Paired axial CT (left) and PSMA PET (right), [68Ga]Ga-PSMA-11 tracer. Slice 72 of 195. PET matrix 168×168, 4.1 mm in-plane voxel size.
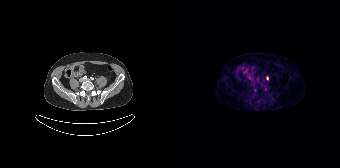
Coordinates are pixels of the whole 340×168 image, on the PET (right) panel. Small PSMA-avid focus (2 to 4 PET voxels across) near (center x, center y): (267, 78).